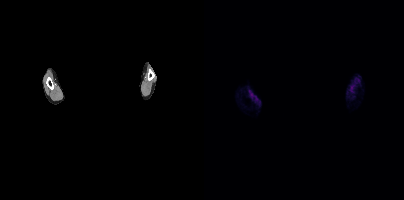
Any black rectangle over the head is a privacy mask, not anatomy. Two-panel axial: CT | PSMA PET, 18F tracer. No tumor lesions annotated on this slice.